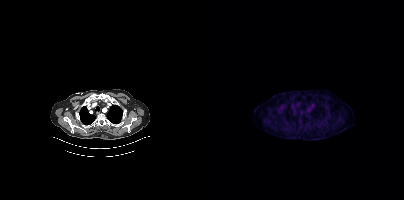
No PSMA-avid tumor lesions on this slice.
modality: PSMA PET/CT | tracer: [18F]PSMA-1007 | view: axial | PET matrix: 200×200